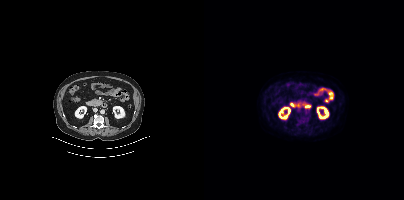
No PSMA-avid tumor lesions on this slice.